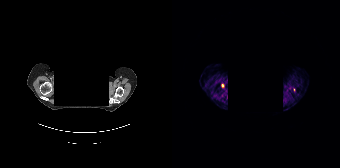
Any black rectangle over the head is a privacy mask, not anatomy.
Coordinates are pixels of the whole 340×168 image, on the PET (right) panel. (showing 1 of 2 foci) Small PSMA-avid focus (2 to 4 PET voxels across) near (center x, center y): (222, 85).